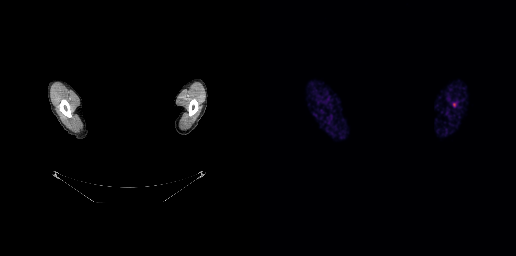
- any black rectangle over the head is a privacy mask, not anatomy
- Left: CT. Right: PSMA PET, same axial level, 68Ga tracer
- PET matrix 256×256, 2.7 mm in-plane voxel size
Findings: Only PSMA-avid lesion pieces thinner than 2 PET voxels on this slice (not listed).